modality: PSMA PET/CT | tracer: 18F-PSMA | view: axial | PET matrix: 200×200 | de-identification: facial region redacted
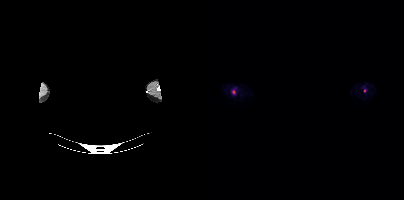
Coordinates are pixels of the whole 404×200 image, on the PET (right) panel. Small PSMA-avid foci (2 to 4 PET voxels across) near (center x, center y): (233, 91) / (364, 90).